Technique: Left: CT. Right: PSMA PET, same axial level, [18F]PSMA-1007 tracer. slice position z = -662 mm.
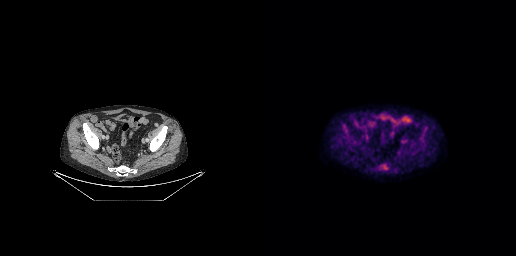
Findings: No tumor lesions annotated on this slice.